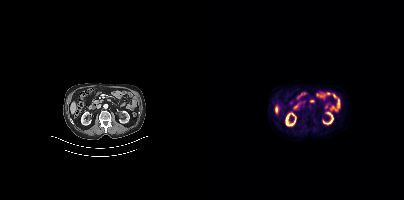
- Left: CT. Right: PSMA PET, same axial level, [18F]PSMA-1007 tracer
- acquired on Siemens Biograph mCT Flow 20
Findings: No PSMA-avid tumor lesions on this slice.